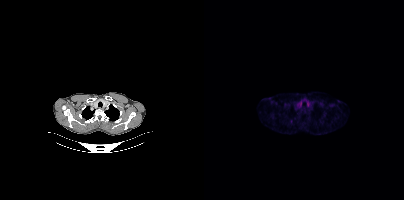
modality: PSMA PET/CT | tracer: [18F]PSMA-1007 | view: axial | PET matrix: 200×200
Coordinates are pixels of the whole 404×200 image, on the PET (right) panel. Small PSMA-avid focus (2 to 4 PET voxels across) near (center x, center y): (291, 121).